modality: PSMA PET/CT | tracer: 18F-PSMA | view: axial | PET matrix: 256×256
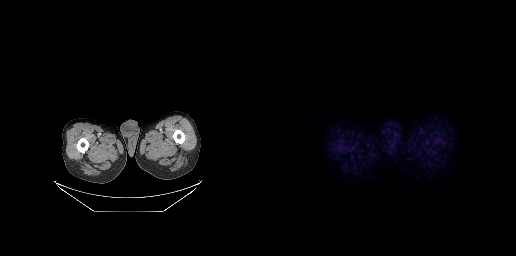
No PSMA-avid tumor lesions on this slice.